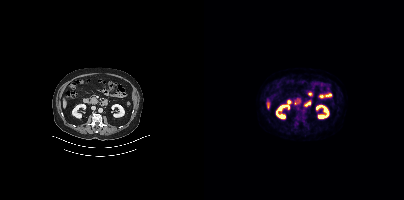
Findings: Negative for PSMA-avid disease on this slice.
Technique: Paired axial CT (left) and PSMA PET (right), 18F tracer. slice 194 of 405. PET matrix 200×200, 4.1 mm in-plane voxel size.